Technique: Left: CT. Right: PSMA PET, same axial level, 18F tracer. PET matrix 256×256, 2.7 mm in-plane voxel size.
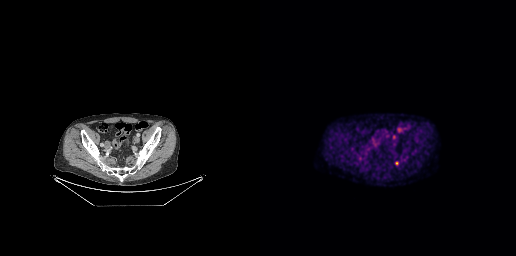
Findings: Coordinates are pixels of the whole 516×256 image, on the PET (right) panel. PSMA-avid tumor lesion bounding box (x0,y0,x1,y1): [395,161,398,165]. Small PSMA-avid focus (2 to 4 PET voxels across) near (center x, center y): (394, 136).